modality: PSMA PET/CT | tracer: [18F]PSMA-1007 | view: axial | PET matrix: 168×168
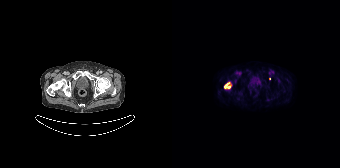
Coordinates are pixels of the whole 340×168 image, on the PET (right) panel. PSMA-avid tumor lesion bounding box (x1, y1, x2, y2): x1=224 y1=82 x2=231 y2=89. Small PSMA-avid focus (2 to 4 PET voxels across) near (center x, center y): (269, 78).